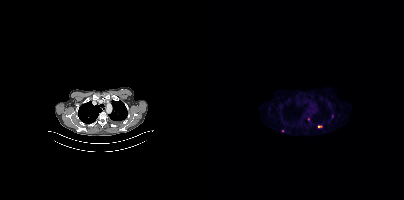
modality: PSMA PET/CT | tracer: 18F | view: axial | PET matrix: 200×200
Coordinates are pixels of the whole 404×200 image, on the PET (right) panel. (showing 3 of 4 foci) Small PSMA-avid foci (2 to 4 PET voxels across) near (center x, center y): (332, 116) | (319, 126) | (282, 130).